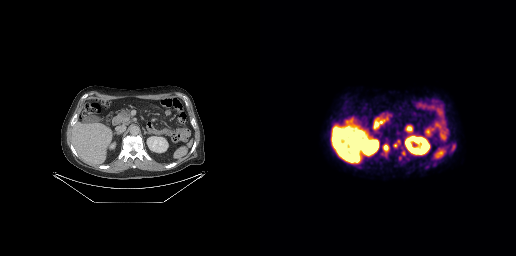
- Paired axial CT (left) and PSMA PET (right), [18F]PSMA-1007 tracer
- PET matrix 256×256, 2.7 mm in-plane voxel size
Findings: Coordinates are pixels of the whole 516×256 image, on the PET (right) panel. PSMA-avid tumor lesion bounding boxes (x0,y0,x1,y1): [382,143,389,156] [399,150,406,160] [393,142,399,147]. Small PSMA-avid focus (2 to 4 PET voxels across) near (center x, center y): (382, 153).